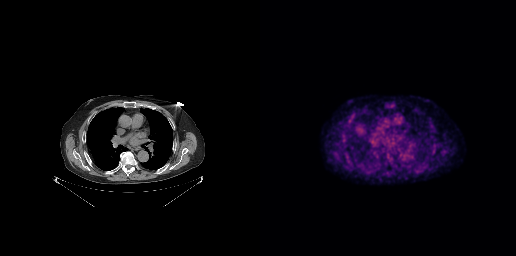
Two-panel axial: CT | PSMA PET, 18F tracer. Acquired on GE Discovery 690. No PSMA-avid tumor lesions on this slice.